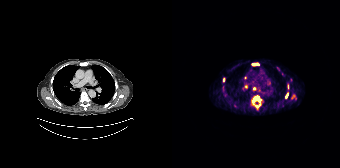
Coordinates are pixels of the whole 340×168 image, on the PET (right) panel. (showing 7 of 10 foci) PSMA-avid tumor lesion bounding box (x0, y0)-(x1, y1): (255, 96)-(260, 101). Small PSMA-avid foci (2 to 4 PET voxels across) near (center x, center y): (257, 107) | (246, 86) | (223, 79) | (253, 64) | (245, 77) | (257, 63).